modality: PSMA PET/CT | tracer: 68Ga | view: axial
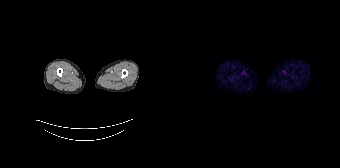
This slice has no annotated PSMA-avid lesion.